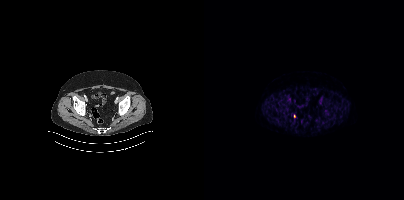
Coordinates are pixels of the whole 404×200 image, on the PET (right) panel. Small PSMA-avid focus (2 to 4 PET voxels across) near (center x, center y): (294, 116).